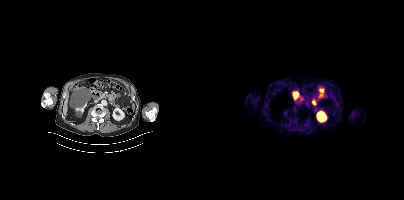
{"modality":"PSMA PET/CT","view":"axial","tracer":"[18F]PSMA-1007","image_size":[404,200],"boxes_on":"pet_panel","coord_format":"x0,y0,x1,y1","psma_avid_lesions":false}